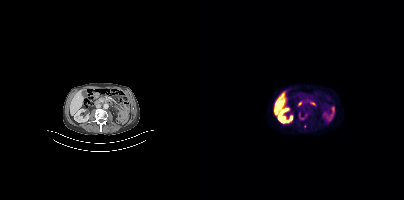
{"modality":"PSMA PET/CT","view":"axial","tracer":"18F-PSMA","image_size":[404,200],"boxes_on":"pet_panel","coord_format":"x0,y0,x1,y1","partial":true,"lesion_bboxes":[[299,113,307,119]]}